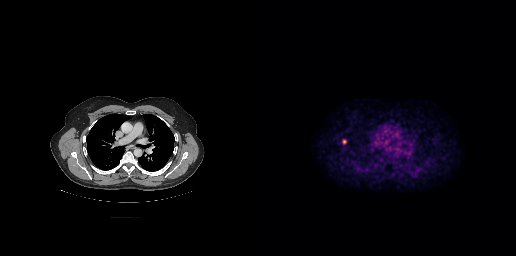
{"modality":"PSMA PET/CT","view":"axial","tracer":"18F","image_size":[516,256],"boxes_on":"pet_panel","coord_format":"x0,y0,x1,y1","lesion_bboxes":[[342,139,346,144]]}